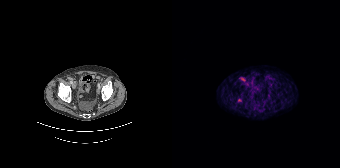
Technique: Paired axial CT (left) and PSMA PET (right), 68Ga-PSMA tracer. acquired on Siemens Biograph 64-4R TruePoint. PET matrix 168×168, 4.1 mm in-plane voxel size.
Findings: Coordinates are pixels of the whole 340×168 image, on the PET (right) panel. PSMA-avid tumor lesion bounding box (x0,y0,x1,y1): [241,77,245,81]. Small PSMA-avid focus (2 to 4 PET voxels across) near (center x, center y): (239, 100).